Left: CT. Right: PSMA PET, same axial level, [18F]PSMA-1007 tracer. Acquired on Siemens Biograph mCT Flow 20. Slice 348 of 454. PET matrix 200×200, 4.1 mm in-plane voxel size.
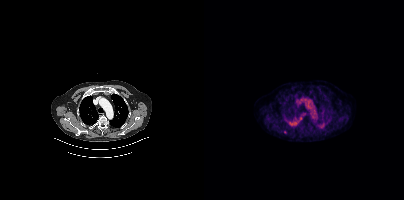
Coordinates are pixels of the whole 404×200 image, on the PET (right) panel. Small PSMA-avid focus (2 to 4 PET voxels across) near (center x, center y): (284, 132).